Two-panel axial: CT | PSMA PET, 18F-PSMA tracer. Acquired on Siemens Biograph mCT Flow 20. Slice 39 of 409.
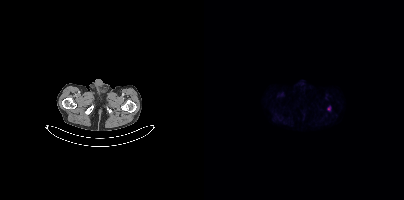
Coordinates are pixels of the whole 404×200 image, on the PET (right) panel. PSMA-avid tumor lesion bounding boxes:
| # | x0 | y0 | x1 | y1 |
|---|---|---|---|---|
| 1 | 327 | 106 | 330 | 110 |